Left: CT. Right: PSMA PET, same axial level, 18F-PSMA tracer. Acquired on Siemens Biograph mCT Flow 20. Slice 150 of 435. PET matrix 200×200, 4.1 mm in-plane voxel size.
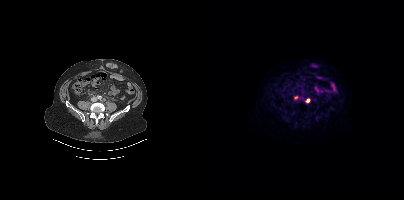
Coordinates are pixels of the whole 404×200 image, on the PET (right) panel. Small PSMA-avid focus (2 to 4 PET voxels across) near (center x, center y): (295, 97).